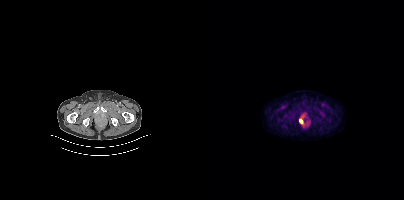
Coordinates are pixels of the whole 404×200 image, on the PET (right) panel. PSMA-avid tumor lesion bounding box (x0,y0,x1,y1): [299,119,302,123].
modality: PSMA PET/CT | tracer: [18F]PSMA-1007 | view: axial | PET matrix: 200×200